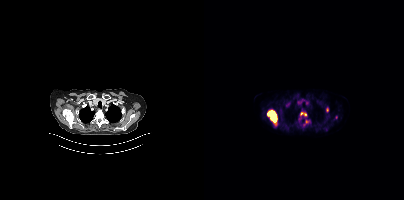
Two-panel axial: CT | PSMA PET, 18F-PSMA tracer. Slice position z = -1017 mm. PET matrix 200×200, 4.1 mm in-plane voxel size. Coordinates are pixels of the whole 404×200 image, on the PET (right) panel. PSMA-avid tumor lesion bounding boxes (x1, y1, x2, y2): x1=267 y1=110 x2=277 y2=122 | x1=300 y1=112 x2=306 y2=116 | x1=304 y1=119 x2=310 y2=125 | x1=326 y1=107 x2=328 y2=111. Small PSMA-avid foci (2 to 4 PET voxels across) near (center x, center y): (275, 125) | (336, 117).